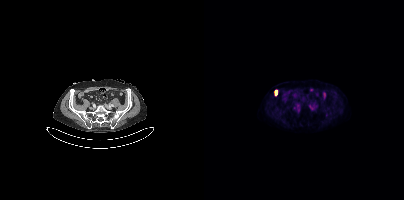
{"modality":"PSMA PET/CT","view":"axial","tracer":"[18F]PSMA-1007","image_size":[404,200],"boxes_on":"pet_panel","coord_format":"x0,y0,x1,y1","lesion_bboxes":[[275,90,277,95]]}